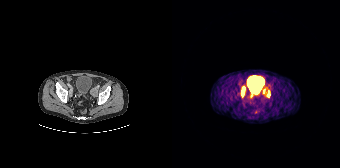
Coordinates are pixels of the whole 340×168 image, on the PET (right) panel. (showing 2 of 3 foci) PSMA-avid tumor lesion bounding boxes (x0, y0)-(x1, y1): (241, 86)-(245, 97) | (268, 90)-(269, 96).
modality: PSMA PET/CT | tracer: 68Ga-PSMA | view: axial